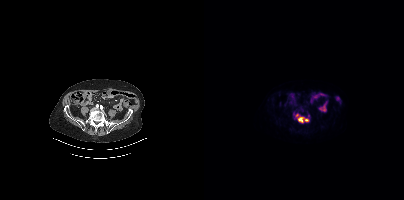
{"modality":"PSMA PET/CT","view":"axial","tracer":"[18F]PSMA-1007","image_size":[404,200],"boxes_on":"pet_panel","coord_format":"x0,y0,x1,y1","lesion_bboxes":[[293,113,309,123]]}